- Left: CT. Right: PSMA PET, same axial level, 18F tracer
- slice position z = -118 mm
- PET matrix 200×200, 4.1 mm in-plane voxel size
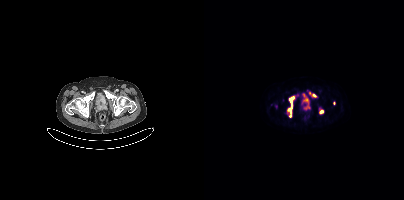
Findings: Coordinates are pixels of the whole 404×200 image, on the PET (right) panel. (showing 6 of 8 foci) PSMA-avid tumor lesion bounding boxes (x0,y0,x1,y1): [288,94,298,116] [303,95,309,109] [308,91,316,96]. Small PSMA-avid foci (2 to 4 PET voxels across) near (center x, center y): (321, 111) (276, 106) (287, 113).